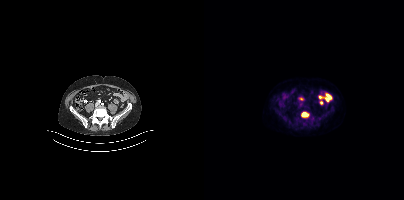
Coordinates are pixels of the whole 404×200 image, on the PET (right) panel. PSMA-avid tumor lesion bounding box (x0, y0)-(x1, y1): (301, 112)-(309, 117).